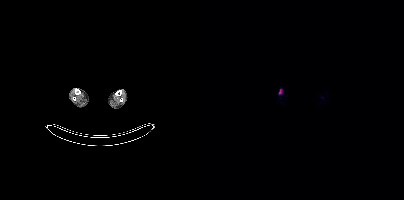
Left: CT. Right: PSMA PET, same axial level, 18F tracer. Slice position z = -1737 mm. Coordinates are pixels of the whole 404×200 image, on the PET (right) panel. PSMA-avid tumor lesion bounding box (x0, y0)-(x1, y1): (279, 89)-(281, 93).